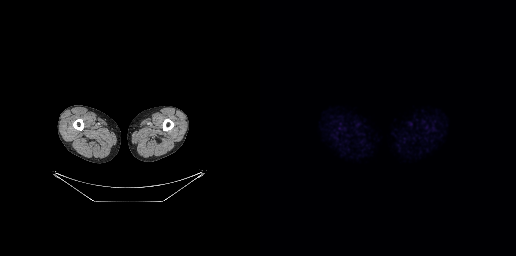
- Two-panel axial: CT | PSMA PET, 18F-PSMA tracer
Findings: No PSMA-avid tumor lesions on this slice.